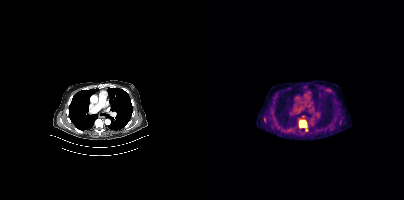
- Paired axial CT (left) and PSMA PET (right), [18F]PSMA-1007 tracer
- acquired on Siemens Biograph mCT Flow 20
- slice position z = -1022 mm
- PET matrix 200×200, 4.1 mm in-plane voxel size
Findings: Coordinates are pixels of the whole 404×200 image, on the PET (right) panel. (showing 1 of 2 foci) PSMA-avid tumor lesion bounding box (x0, y0)-(x1, y1): (299, 120)-(305, 127).